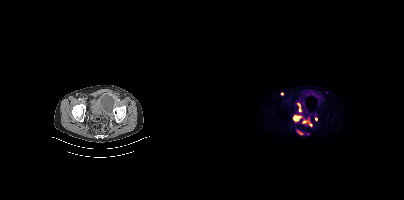
Findings: Coordinates are pixels of the whole 404×200 image, on the PET (right) panel. PSMA-avid tumor lesion bounding boxes (x0,y0,x1,y1): [293,115,301,121], [297,103,301,111]. Small PSMA-avid foci (2 to 4 PET voxels across) near (center x, center y): (304, 121), (316, 119), (311, 125), (281, 93).
Technique: Paired axial CT (left) and PSMA PET (right), 18F-PSMA tracer.